modality: PSMA PET/CT | tracer: 68Ga | view: axial | PET matrix: 200×200
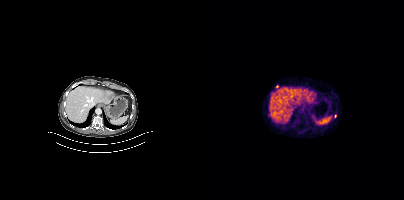
Only PSMA-avid lesion pieces thinner than 2 PET voxels on this slice (not listed).